Technique: Paired axial CT (left) and PSMA PET (right), 18F tracer. slice 8 of 442. PET matrix 200×200, 4.1 mm in-plane voxel size.
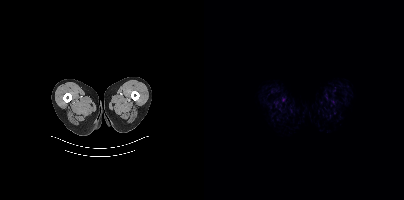
Findings: This slice has no annotated PSMA-avid lesion.